Left: CT. Right: PSMA PET, same axial level, [68Ga]Ga-PSMA-11 tracer. Acquired on Siemens Biograph 64-4R TruePoint. Slice 25 of 195.
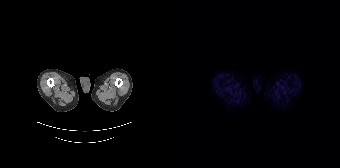
No tumor lesions annotated on this slice.